modality: PSMA PET/CT | tracer: [18F]PSMA-1007 | view: axial | PET matrix: 256×256
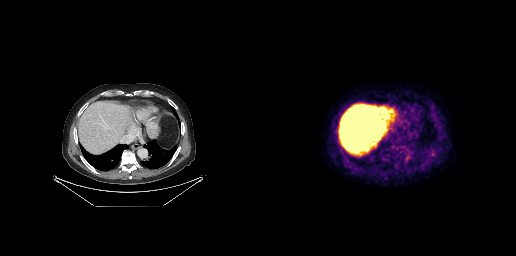
No PSMA-avid tumor lesions on this slice.